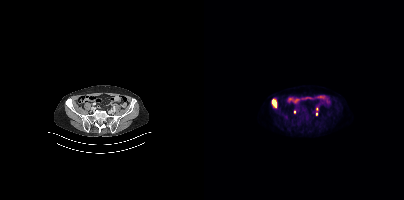
Findings: Coordinates are pixels of the whole 404×200 image, on the PET (right) panel. PSMA-avid tumor lesion bounding box (x1, y1, x2, y2): x1=272 y1=99 x2=276 y2=106. Small PSMA-avid foci (2 to 4 PET voxels across) near (center x, center y): (294, 112); (316, 114); (316, 108).
Technique: Left: CT. Right: PSMA PET, same axial level, 18F-PSMA tracer. acquired on Siemens Biograph mCT Flow 20. PET matrix 200×200, 4.1 mm in-plane voxel size.